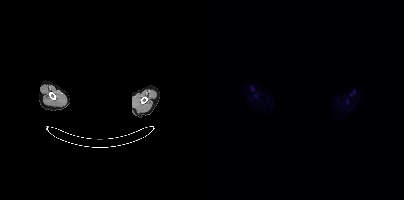
Facial anatomy redacted by setting a rectangular region of the head to black.
No tumor lesions annotated on this slice.